Two-panel axial: CT | PSMA PET, 18F tracer. PET matrix 200×200, 4.1 mm in-plane voxel size.
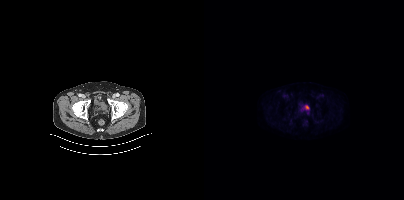
Coordinates are pixels of the whole 404×200 image, on the PET (right) panel. Small PSMA-avid focus (2 to 4 PET voxels across) near (center x, center y): (308, 113).